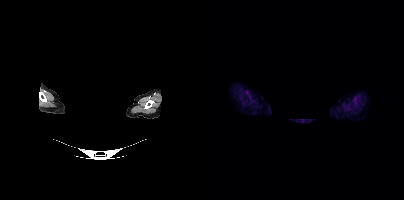
{"image_size":[404,200],"boxes_on":"pet_panel","coord_format":"x0,y0,x1,y1","psma_avid_lesions":false,"de-identification":"head region blanked (face removed)","modality":"PSMA PET/CT","view":"axial","tracer":"18F-PSMA"}